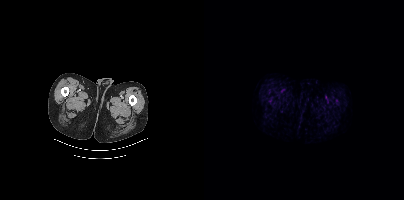
Two-panel axial: CT | PSMA PET, 18F-PSMA tracer. Slice 23 of 462. PET matrix 200×200, 4.1 mm in-plane voxel size. Negative for PSMA-avid disease on this slice.